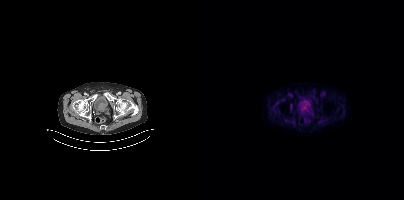
{"image_size":[404,200],"boxes_on":"pet_panel","coord_format":"x0,y0,x1,y1","lesion_bboxes":[[291,104,292,109]],"modality":"PSMA PET/CT","view":"axial","tracer":"[18F]PSMA-1007"}